Left: CT. Right: PSMA PET, same axial level, [18F]PSMA-1007 tracer. Acquired on Siemens Biograph mCT Flow 20. Slice 431 of 454. A rectangular block over the head has been blanked out for de-identification.
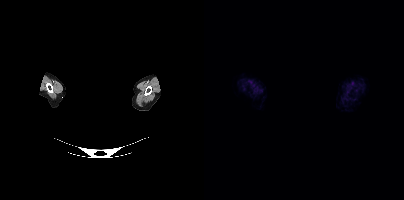
No PSMA-avid tumor lesions on this slice.